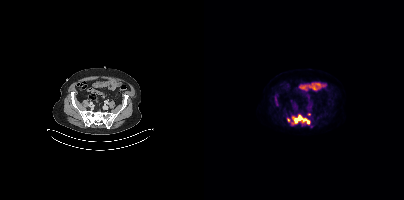
Coordinates are pixels of the whole 404×200 image, on the PET (right) panel. PSMA-avid tumor lesion bounding box (x0,y0,x1,y1): [291,114,310,124]. Small PSMA-avid foci (2 to 4 PET voxels across) near (center x, center y): (288, 119); (309, 114).